Technique: Two-panel axial: CT | PSMA PET, 18F tracer.
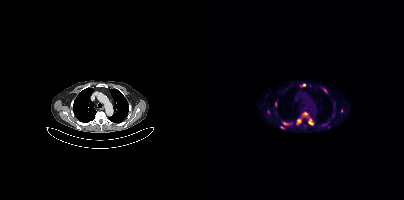
Findings: Coordinates are pixels of the whole 404×200 image, on the PET (right) panel. (showing 8 of 9 foci) PSMA-avid tumor lesion bounding boxes (x0, y0)-(x1, y1): (308, 119)-(313, 124) / (297, 119)-(301, 124) / (303, 112)-(307, 115) / (323, 88)-(327, 93) / (283, 122)-(288, 124). Small PSMA-avid foci (2 to 4 PET voxels across) near (center x, center y): (304, 85) / (282, 127) / (275, 103).